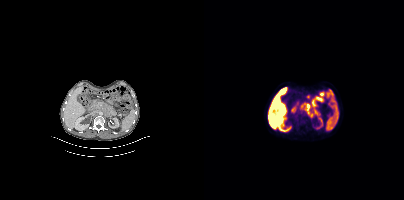
Coordinates are pixels of the whole 404×200 image, on the PET (right) panel. (showing 1 of 2 foci) PSMA-avid tumor lesion bounding box (x1, y1, x2, y2): x1=301 y1=103 x2=317 y2=118.